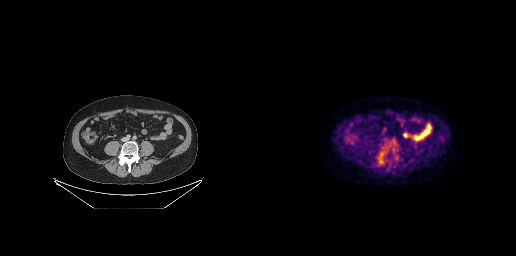
Coordinates are pixels of the whole 516×256 image, on the PET (right) panel. PSMA-avid tumor lesion bounding box (x1, y1, x2, y2): x1=380 y1=160 x2=384 y2=164.